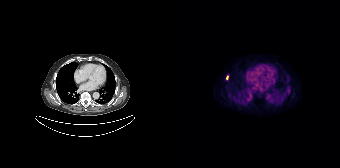
Coordinates are pixels of the whole 340×168 image, on the PET (right) panel. PSMA-avid tumor lesion bounding box (x1, y1, x2, y2): x1=226 y1=75 x2=228 y2=79. Two-panel axial: CT | PSMA PET, 18F-PSMA tracer. Slice position z = -980 mm. PET matrix 168×168, 4.1 mm in-plane voxel size.